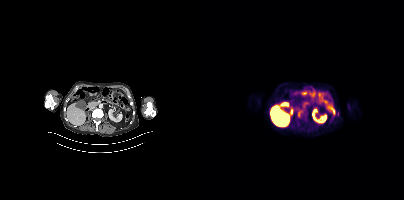
modality: PSMA PET/CT | tracer: 18F-PSMA | view: axial | PET matrix: 200×200
Coordinates are pixels of the whole 404×200 image, on the PET (right) panel. PSMA-avid tumor lesion bounding boxes (x1, y1, x2, y2): x1=298 y1=111 x2=302 y2=117; x1=332 y1=108 x2=335 y2=114.